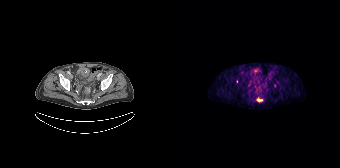
{"modality":"PSMA PET/CT","view":"axial","tracer":"[68Ga]Ga-PSMA-11","image_size":[340,168],"boxes_on":"pet_panel","coord_format":"x0,y0,x1,y1","lesion_bboxes":[[257,97,262,101]],"small_foci_centers":[[236,81]]}